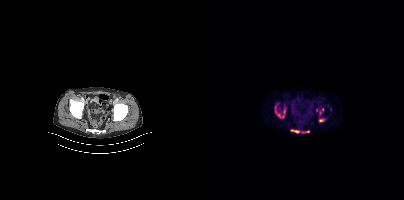
Findings: Coordinates are pixels of the whole 404×200 image, on the PET (right) panel. (showing 5 of 7 foci) PSMA-avid tumor lesion bounding boxes (x1, y1, x2, y2): x1=275 y1=106 x2=285 y2=118 / x1=291 y1=129 x2=299 y2=133 / x1=319 y1=119 x2=324 y2=121 / x1=301 y1=131 x2=309 y2=133. Small PSMA-avid focus (2 to 4 PET voxels across) near (center x, center y): (322, 109).
- Paired axial CT (left) and PSMA PET (right), 18F-PSMA tracer